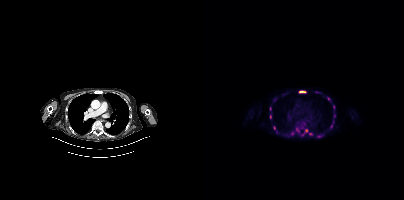
Coordinates are pixels of the whole 404×200 image, on the PET (right) panel. (showing 15 of 18 foci) PSMA-avid tumor lesion bounding boxes (x0, y0)-(x1, y1): (305, 129)-(312, 135) / (299, 90)-(306, 93) / (290, 132)-(294, 135). Small PSMA-avid foci (2 to 4 PET voxels across) near (center x, center y): (274, 127) / (270, 108) / (270, 116) / (328, 98) / (333, 107) / (274, 100) / (331, 126) / (297, 129) / (300, 128) / (316, 91) / (283, 94) / (334, 115).